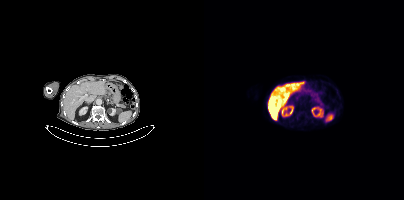
Findings: This slice has no annotated PSMA-avid lesion.
- Paired axial CT (left) and PSMA PET (right), [18F]PSMA-1007 tracer
- slice 218 of 409
- PET matrix 200×200, 4.1 mm in-plane voxel size